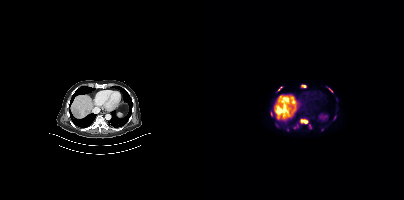
modality: PSMA PET/CT | tracer: 18F | view: axial
Coordinates are pixels of the whole 404×200 image, on the PET (right) panel. (showing 4 of 5 foci) PSMA-avid tumor lesion bounding boxes (x0, y0)-(x1, y1): (301, 119)-(307, 123); (301, 85)-(305, 87). Small PSMA-avid foci (2 to 4 PET voxels across) near (center x, center y): (279, 88); (330, 89).